Left: CT. Right: PSMA PET, same axial level, [18F]PSMA-1007 tracer.
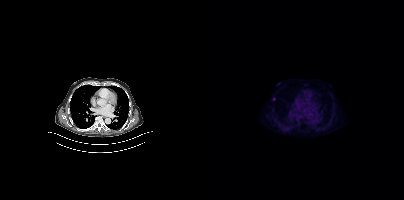
Coordinates are pixels of the whole 404×200 image, on the PET (right) panel. Small PSMA-avid focus (2 to 4 PET voxels across) near (center x, center y): (274, 99).